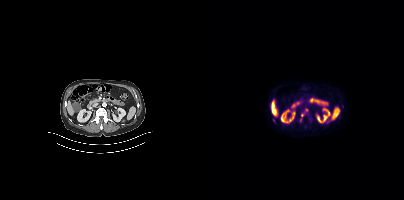
Left: CT. Right: PSMA PET, same axial level, [18F]PSMA-1007 tracer. Acquired on Siemens Biograph mCT Flow 20. PET matrix 200×200, 4.1 mm in-plane voxel size. Coordinates are pixels of the whole 404×200 image, on the PET (right) panel. Small PSMA-avid foci (2 to 4 PET voxels across) near (center x, center y): (302, 114); (273, 119); (342, 106); (306, 110); (300, 120).